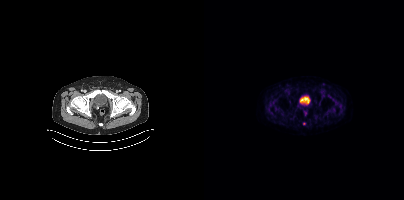
Left: CT. Right: PSMA PET, same axial level, [68Ga]Ga-PSMA-11 tracer. Acquired on Siemens Biograph mCT Flow 20. Coordinates are pixels of the whole 404×200 image, on the PET (right) panel. Small PSMA-avid focus (2 to 4 PET voxels across) near (center x, center y): (304, 123).